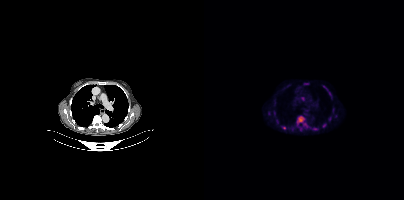
Coordinates are pixels of the whole 404×200 image, on the PET (right) panel. (showing 10 of 11 foci) PSMA-avid tumor lesion bounding boxes (x0, y0)-(x1, y1): (297, 116)-(304, 123) | (329, 92)-(331, 98) | (323, 86)-(327, 89). Small PSMA-avid foci (2 to 4 PET voxels across) near (center x, center y): (305, 124) | (284, 128) | (302, 98) | (274, 112) | (269, 113) | (315, 128) | (324, 125).
modality: PSMA PET/CT | tracer: 18F-PSMA | view: axial